Paired axial CT (left) and PSMA PET (right), [18F]PSMA-1007 tracer. Slice position z = -1283 mm.
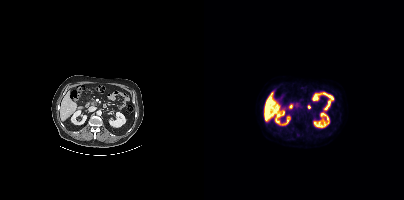
No PSMA-avid tumor lesions on this slice.